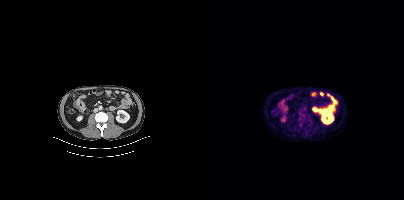
Left: CT. Right: PSMA PET, same axial level, 18F tracer. Coordinates are pixels of the whole 404×200 image, on the PET (right) panel. PSMA-avid tumor lesion bounding box (x1, y1, x2, y2): x1=298 y1=113 x2=310 y2=124.